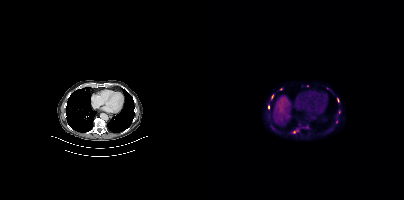
modality: PSMA PET/CT | tracer: 18F | view: axial | PET matrix: 200×200
Coordinates are pixels of the whole 404×200 image, on the PET (right) panel. (showing 3 of 7 foci) Small PSMA-avid foci (2 to 4 PET voxels across) near (center x, center y): (268, 107); (272, 96); (339, 112).